Technique: Two-panel axial: CT | PSMA PET, 18F tracer. acquired on Siemens Biograph mCT Flow 20. slice 19 of 423. PET matrix 200×200, 4.1 mm in-plane voxel size.
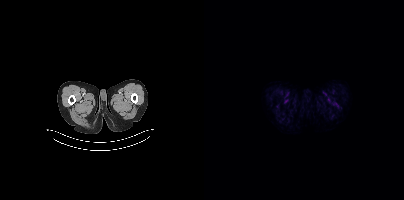
Findings: This slice has no annotated PSMA-avid lesion.